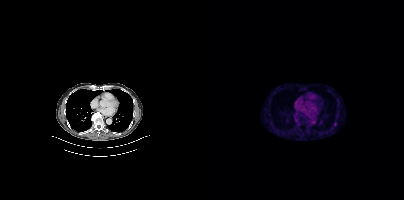
Coordinates are pixels of the whole 404×200 image, on the PET (right) panel. Small PSMA-avid focus (2 to 4 PET voxels across) near (center x, center y): (335, 124). Paired axial CT (left) and PSMA PET (right), 18F-PSMA tracer. Acquired on Siemens Biograph mCT Flow 20. PET matrix 200×200, 4.1 mm in-plane voxel size.